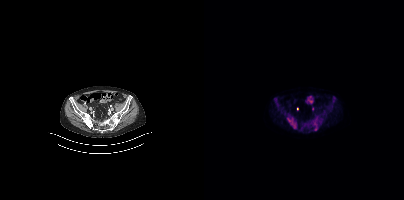
Paired axial CT (left) and PSMA PET (right), 18F-PSMA tracer. Acquired on Siemens Biograph mCT Flow 20. Slice 86 of 401. PET matrix 200×200, 4.1 mm in-plane voxel size.
Coordinates are pixels of the whole 404×200 image, on the PET (right) panel. PSMA-avid tumor lesion bounding boxes:
| # | x0 | y0 | x1 | y1 |
|---|---|---|---|---|
| 1 | 288 | 117 | 295 | 127 |
| 2 | 274 | 98 | 279 | 109 |
| 3 | 313 | 120 | 315 | 125 |
| 4 | 315 | 126 | 316 | 130 |
Small PSMA-avid focus (2 to 4 PET voxels across) near (center x, center y): (282, 111).